modality: PSMA PET/CT | tracer: 18F-PSMA | view: axial
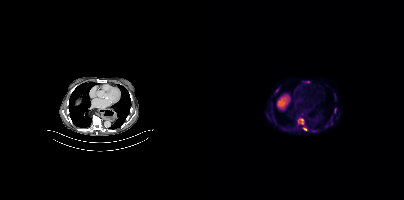
Coordinates are pixels of the whole 404×200 image, on the PET (right) panel. PSMA-avid tumor lesion bounding boxes (x1, y1, x2, y2): x1=297 y1=118 x2=304 y2=125; x1=302 y1=126 x2=307 y2=131; x1=334 y1=108 x2=336 y2=112; x1=305 y1=81 x2=309 y2=82. Small PSMA-avid focus (2 to 4 PET voxels across) near (center x, center y): (277, 90).